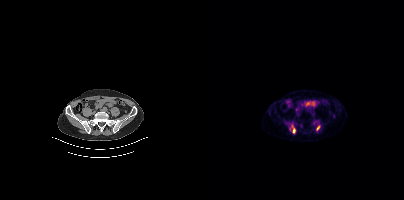
Coordinates are pixels of the whole 404×200 image, on the PET (right) panel. PSMA-avid tumor lesion bounding boxes (x0,y0,x1,y1): [292,126,295,133], [316,126,319,130].
modality: PSMA PET/CT | tracer: 68Ga | view: axial | PET matrix: 200×200